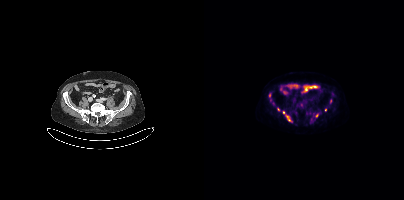
Coordinates are pixels of the whole 404×200 image, on the PET (right) panel. PSMA-avid tumor lesion bounding box (x0,y0,x1,y1): [269,93,271,97]. Small PSMA-avid foci (2 to 4 PET voxels across) near (center x, center y): (290, 120), (287, 116), (278, 109), (325, 110), (283, 112), (330, 101), (316, 115).